modality: PSMA PET/CT | tracer: 18F | view: axial
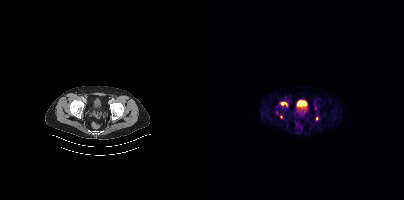
Coordinates are pixels of the whole 404×200 image, on the PET (right) panel. (showing 2 of 4 foci) Small PSMA-avid foci (2 to 4 PET voxels across) near (center x, center y): (282, 103), (316, 118).